modality: PSMA PET/CT | tracer: 18F-PSMA | view: axial | PET matrix: 200×200
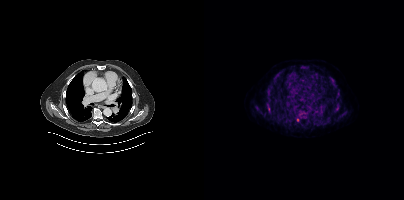
Coordinates are pixels of the whole 404×200 image, on the PET (right) panel. PSMA-avid tumor lesion bounding boxes (x0, y0)-(x1, y1): (297, 111)-(307, 120); (329, 77)-(336, 86); (266, 89)-(271, 94); (255, 106)-(260, 111); (332, 110)-(337, 113); (304, 66)-(307, 70); (326, 120)-(330, 122); (267, 104)-(269, 111). Small PSMA-avid foci (2 to 4 PET voxels across) near (center x, center y): (337, 97); (280, 72).